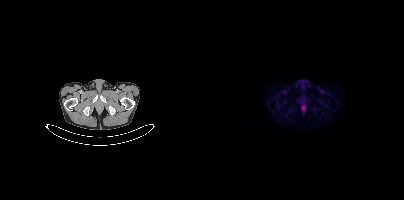
This slice has no annotated PSMA-avid lesion.